Two-panel axial: CT | PSMA PET, [18F]PSMA-1007 tracer. PET matrix 200×200, 4.1 mm in-plane voxel size.
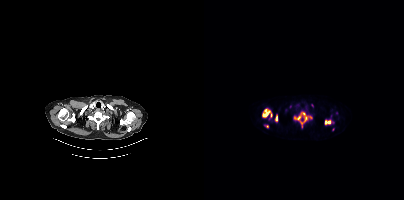
Coordinates are pixels of the whole 404×200 image, on the PET (right) panel. PSMA-avid tumor lesion bounding boxes (partial; 2 more foci not listed):
| # | x0 | y0 | x1 | y1 |
|---|---|---|---|---|
| 1 | 294 | 112 | 307 | 124 |
| 2 | 262 | 109 | 272 | 117 |
| 3 | 325 | 120 | 331 | 124 |
| 4 | 275 | 115 | 277 | 120 |
Small PSMA-avid foci (2 to 4 PET voxels across) near (center x, center y): (310, 117); (267, 126).